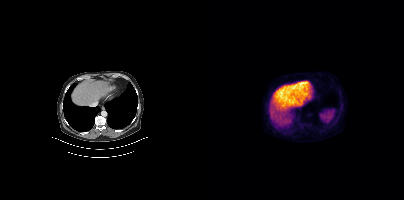
- Left: CT. Right: PSMA PET, same axial level, 18F-PSMA tracer
- slice position z = -442 mm
- PET matrix 200×200, 4.1 mm in-plane voxel size
Findings: No PSMA-avid tumor lesions on this slice.